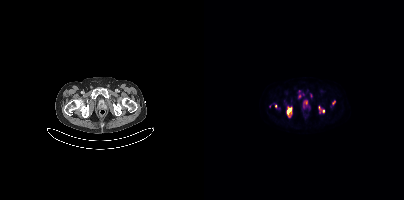
modality: PSMA PET/CT | tracer: [18F]PSMA-1007 | view: axial | PET matrix: 200×200
Coordinates are pixels of the whole 404×200 image, on the PET (right) panel. (showing 6 of 8 foci) PSMA-avid tumor lesion bounding boxes (x0,y0,x1,y1): [287,108,291,116], [319,107,322,112], [298,94,301,98]. Small PSMA-avid foci (2 to 4 PET voxels across) near (center x, center y): (306, 102), (334, 102), (275, 106).